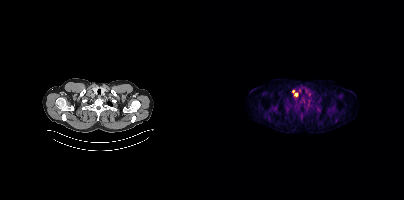
Coordinates are pixels of the whole 404×200 image, on the PET (right) panel. Small PSMA-avid foci (2 to 4 PET voxels across) near (center x, center y): (295, 94) | (293, 91) | (309, 93). Two-panel axial: CT | PSMA PET, 18F-PSMA tracer. Slice 376 of 454.